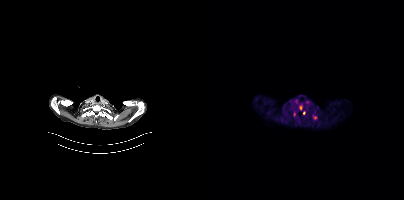
{"modality":"PSMA PET/CT","view":"axial","tracer":"18F-PSMA","image_size":[404,200],"boxes_on":"pet_panel","coord_format":"x0,y0,x1,y1","partial":true,"lesion_bboxes":[[313,115,317,119]],"small_foci_centers":[[300,107],[304,113]]}